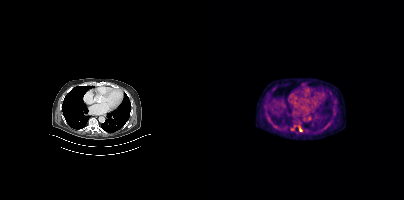
{"modality":"PSMA PET/CT","view":"axial","tracer":"18F","image_size":[404,200],"boxes_on":"pet_panel","coord_format":"x0,y0,x1,y1","lesion_bboxes":[[298,126,302,131]]}